Two-panel axial: CT | PSMA PET, [18F]PSMA-1007 tracer. Acquired on Siemens Biograph mCT Flow 20. Slice 190 of 381.
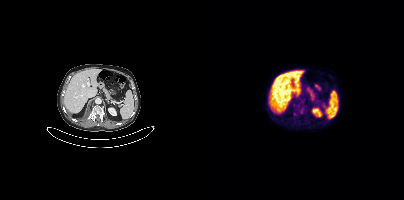
No PSMA-avid tumor lesions on this slice.